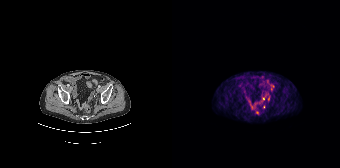
Coordinates are pixels of the whole 340×168 image, on the PET (right) panel. (showing 1 of 2 foci) Small PSMA-avid focus (2 to 4 PET voxels across) near (center x, center y): (263, 98). Two-panel axial: CT | PSMA PET, 68Ga tracer. PET matrix 168×168, 4.1 mm in-plane voxel size.